Two-panel axial: CT | PSMA PET, [68Ga]Ga-PSMA-11 tracer. Slice 112 of 373. PET matrix 200×200, 4.1 mm in-plane voxel size.
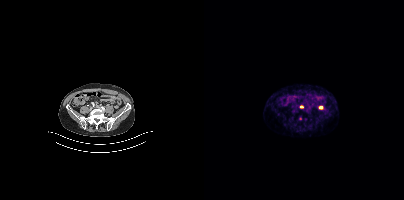
Coordinates are pixels of the whole 404×200 image, on the PET (right) panel. Small PSMA-avid foci (2 to 4 PET voxels across) near (center x, center y): (301, 106) | (320, 107).